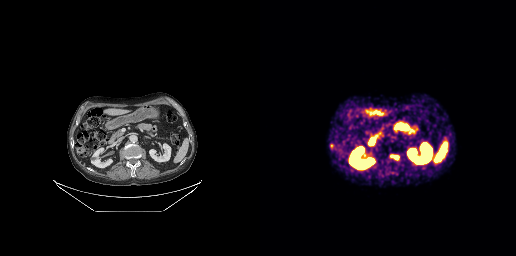
Coordinates are pixels of the whole 516×256 image, on the PET (right) panel. PSMA-avid tumor lesion bounding boxes (x0,y0,x1,y1): [391,155,398,159], [330,144,334,147].